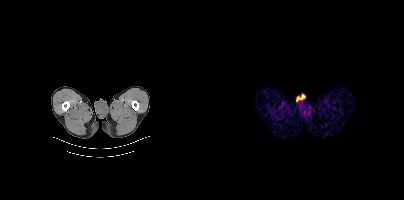
No tumor lesions annotated on this slice.
modality: PSMA PET/CT | tracer: 18F | view: axial | PET matrix: 200×200